Paired axial CT (left) and PSMA PET (right), 18F-PSMA tracer.
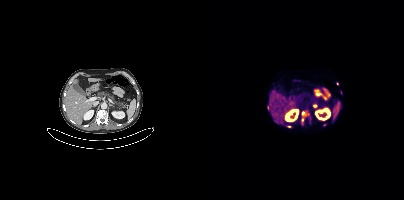
Coordinates are pixels of the whole 404×200 image, on the PET (right) panel. (showing 6 of 9 foci) PSMA-avid tumor lesion bounding box (x1, y1, x2, y2): x1=302 y1=111 x2=308 y2=116. Small PSMA-avid foci (2 to 4 PET voxels across) near (center x, center y): (314, 105) | (302, 123) | (324, 125) | (302, 119) | (289, 126).